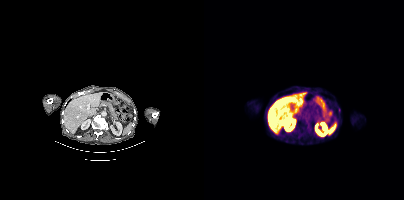
Coordinates are pixels of the whole 404×200 image, on the PET (right) panel. PSMA-avid tumor lesion bounding box (x1, y1, x2, y2): x1=338 y1=108 x2=340 y2=112.
modality: PSMA PET/CT | tracer: 18F | view: axial | PET matrix: 200×200